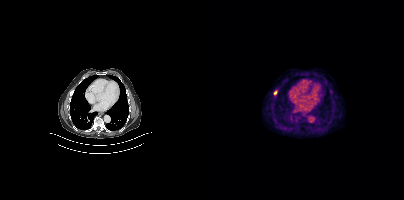
Two-panel axial: CT | PSMA PET, [18F]PSMA-1007 tracer. Acquired on Siemens Biograph mCT Flow 20. PET matrix 200×200, 4.1 mm in-plane voxel size. Coordinates are pixels of the whole 404×200 image, on the PET (right) panel. PSMA-avid tumor lesion bounding box (x1, y1, x2, y2): x1=273 y1=90 x2=277 y2=95.